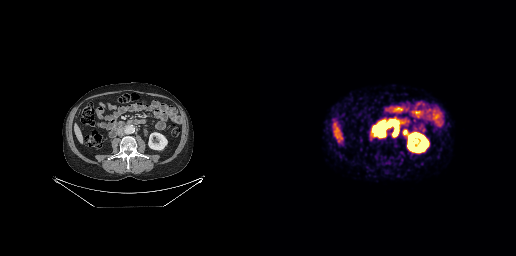
Paired axial CT (left) and PSMA PET (right), 68Ga-PSMA tracer. PET matrix 256×256, 2.7 mm in-plane voxel size. Coordinates are pixels of the whole 516×256 image, on the PET (right) panel. PSMA-avid tumor lesion bounding boxes (x0,y0,x1,y1): [393,126,398,135]; [378,133,384,137]. Small PSMA-avid focus (2 to 4 PET voxels across) near (center x, center y): (385, 126).